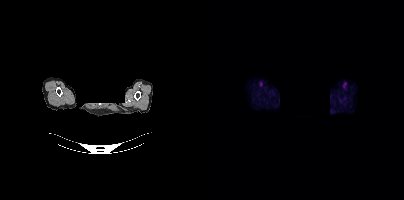
Two-panel axial: CT | PSMA PET, [18F]PSMA-1007 tracer. De-identified by setting a box covering the face to black before release. No tumor lesions annotated on this slice.